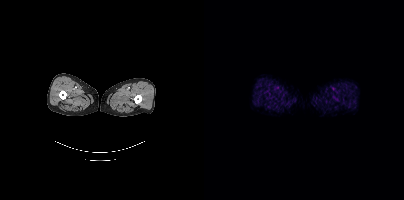
No tumor lesions annotated on this slice.